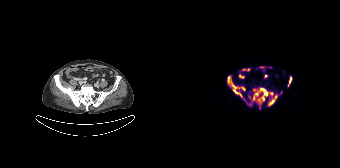
Coordinates are pixels of the whole 340×168 image, on the PET (right) panel. (showing 3 of 4 foci) PSMA-avid tumor lesion bounding boxes (x1, y1, x2, y2): x1=227 y1=76 x2=277 y2=109 | x1=288 y1=76 x2=292 y2=86. Small PSMA-avid focus (2 to 4 PET voxels across) near (center x, center y): (280, 93).
modality: PSMA PET/CT | tracer: 18F | view: axial